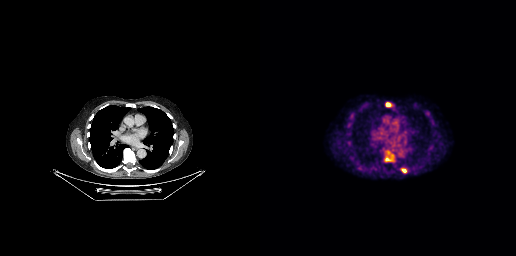
Coordinates are pixels of the whole 516×256 image, on the PET (right) panel. (showing 3 of 5 foci) PSMA-avid tumor lesion bounding boxes (x1, y1, x2, y2): x1=384 y1=149 x2=395 y2=162 / x1=386 y1=103 x2=390 y2=106 / x1=402 y1=169 x2=406 y2=172.